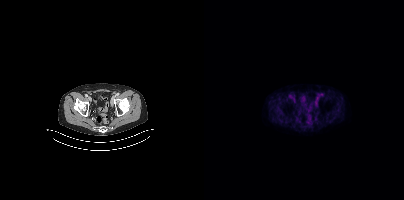
- Left: CT. Right: PSMA PET, same axial level, 18F-PSMA tracer
Findings: No tumor lesions annotated on this slice.